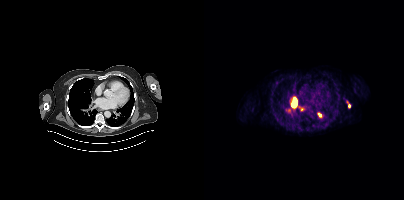
- Paired axial CT (left) and PSMA PET (right), 68Ga tracer
- acquired on Siemens Biograph mCT Flow 20
- slice 299 of 429
- PET matrix 200×200, 4.1 mm in-plane voxel size
Findings: Coordinates are pixels of the whole 404×200 image, on the PET (right) panel. PSMA-avid tumor lesion bounding box (x0, y0)-(x1, y1): (292, 97)-(296, 106). Small PSMA-avid foci (2 to 4 PET voxels across) near (center x, center y): (319, 114) / (289, 110) / (349, 106) / (300, 108).